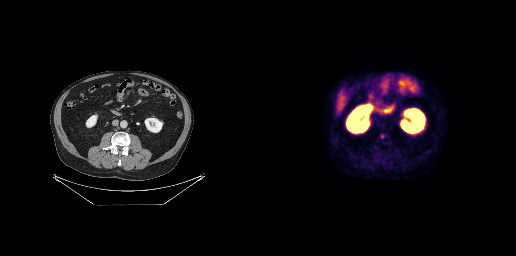
Coordinates are pixels of the whole 516×256 image, on the PET (right) panel. Small PSMA-avid focus (2 to 4 PET voxels across) near (center x, center y): (382, 136).